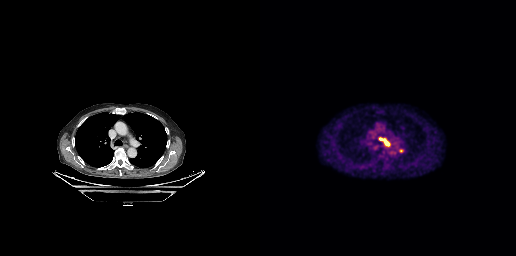
Coordinates are pixels of the whole 516×256 image, on the PET (right) panel. PSMA-avid tumor lesion bounding box (x0, y0)-(x1, y1): (379, 137)-(390, 146). Small PSMA-avid focus (2 to 4 PET voxels across) near (center x, center y): (401, 150). Left: CT. Right: PSMA PET, same axial level, [18F]PSMA-1007 tracer. Acquired on GE Discovery 690. PET matrix 256×256, 2.7 mm in-plane voxel size.